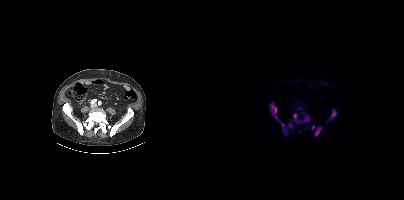
Paired axial CT (left) and PSMA PET (right), 18F-PSMA tracer. Acquired on Siemens Biograph mCT Flow 20. Slice 133 of 423. PET matrix 200×200, 4.1 mm in-plane voxel size. Coordinates are pixels of the whole 404×200 image, on the PET (right) panel. (showing 9 of 10 foci) PSMA-avid tumor lesion bounding boxes (x1, y1, x2, y2): x1=271 y1=102 x2=276 y2=119 / x1=293 y1=113 x2=301 y2=123 / x1=315 y1=127 x2=321 y2=136 / x1=330 y1=109 x2=336 y2=119 / x1=303 y1=115 x2=309 y2=122 / x1=279 y1=120 x2=286 y2=134 / x1=288 y1=123 x2=293 y2=127 / x1=311 y1=125 x2=314 y2=129. Small PSMA-avid focus (2 to 4 PET voxels across) near (center x, center y): (299, 107).